Paired axial CT (left) and PSMA PET (right), 18F tracer. Acquired on Siemens Biograph mCT Flow 20. Slice 147 of 444.
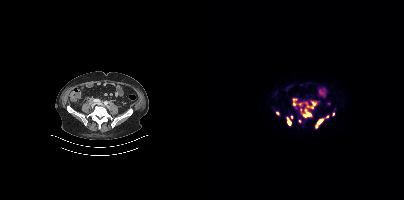
Coordinates are pixels of the whole 404×200 image, on the PET (right) panel. PSMA-avid tumor lesion bounding boxes (x1, y1, x2, y2): x1=299 y1=101 x2=316 y2=108; x1=302 y1=109 x2=311 y2=117; x1=315 y1=118 x2=323 y2=128; x1=287 y1=117 x2=291 y2=125; x1=293 y1=98 x2=296 y2=105. Small PSMA-avid foci (2 to 4 PET voxels across) near (center x, center y): (291, 117); (333, 114); (327, 116); (299, 121); (277, 113); (300, 109).